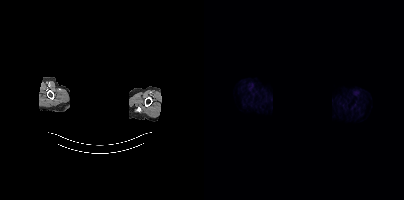
Findings: No PSMA-avid tumor lesions on this slice.
- the face region was removed for patient privacy by blanking a rectangle over the head
- Two-panel axial: CT | PSMA PET, 18F-PSMA tracer
- slice 415 of 454
- PET matrix 200×200, 4.1 mm in-plane voxel size